modality: PSMA PET/CT | tracer: 18F | view: axial
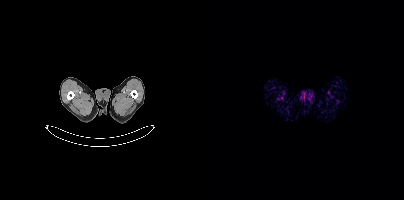
No PSMA-avid tumor lesions on this slice.